Two-panel axial: CT | PSMA PET, [18F]PSMA-1007 tracer. Acquired on GE Discovery 690. PET matrix 256×256, 2.7 mm in-plane voxel size.
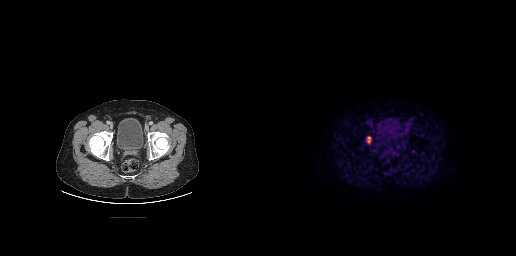
Coordinates are pixels of the whole 516×256 image, on the PET (right) panel. PSMA-avid tumor lesion bounding boxes:
| # | x0 | y0 | x1 | y1 |
|---|---|---|---|---|
| 1 | 366 | 136 | 371 | 143 |